Technique: Left: CT. Right: PSMA PET, same axial level, 18F-PSMA tracer. acquired on GE Discovery 690.
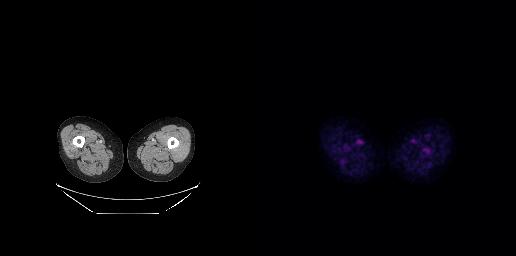
Findings: No PSMA-avid tumor lesions on this slice.